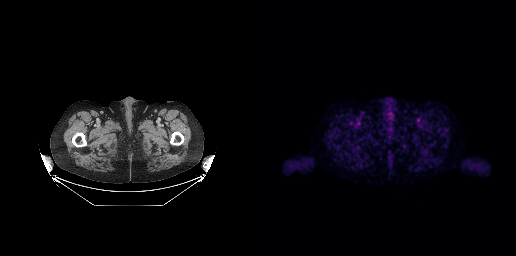
No PSMA-avid tumor lesions on this slice. Paired axial CT (left) and PSMA PET (right), 18F tracer. Acquired on GE Discovery 690. PET matrix 256×256, 2.7 mm in-plane voxel size.